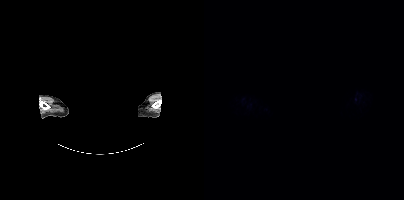
{"modality":"PSMA PET/CT","view":"axial","tracer":"18F-PSMA","image_size":[404,200],"boxes_on":"pet_panel","coord_format":"x0,y0,x1,y1","psma_avid_lesions":false,"redaction":"facial region redacted"}